Two-panel axial: CT | PSMA PET, 18F-PSMA tracer. Slice position z = -424 mm. PET matrix 200×200, 4.1 mm in-plane voxel size.
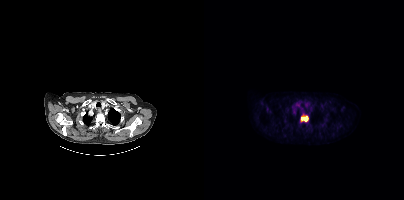
Coordinates are pixels of the whole 404×200 image, on the PET (right) panel. PSMA-avid tumor lesion bounding box (x0,y0,x1,y1): [300,114,308,121].